Technique: Left: CT. Right: PSMA PET, same axial level, 18F tracer. slice 120 of 263. PET matrix 256×256, 2.7 mm in-plane voxel size.
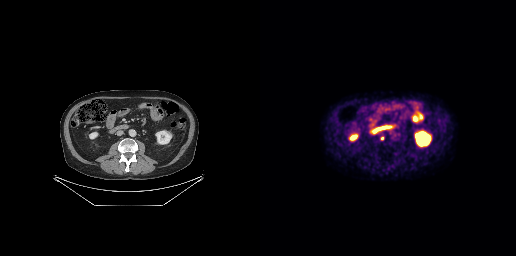
Findings: Coordinates are pixels of the whole 516×256 image, on the PET (right) panel. Small PSMA-avid focus (2 to 4 PET voxels across) near (center x, center y): (382, 138).